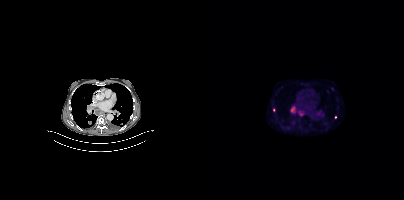
Technique: Paired axial CT (left) and PSMA PET (right), 18F-PSMA tracer. slice position z = 364 mm. PET matrix 200×200, 4.1 mm in-plane voxel size.
Findings: Coordinates are pixels of the whole 404×200 image, on the PET (right) panel. (showing 7 of 8 foci) PSMA-avid tumor lesion bounding boxes (x0,y0,x1,y1): [298,110,304,116] [290,106,295,113] [316,110,320,115]. Small PSMA-avid foci (2 to 4 PET voxels across) near (center x, center y): (288, 127) (335, 117) (293, 122) (281, 86).